Left: CT. Right: PSMA PET, same axial level, [18F]PSMA-1007 tracer. Slice position z = -470 mm.
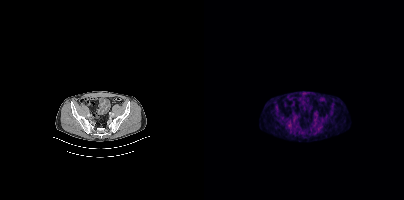
No PSMA-avid tumor lesions on this slice.